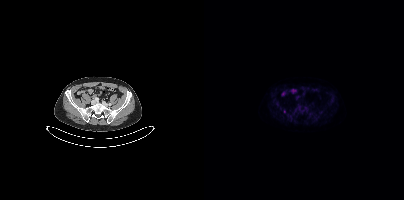
modality: PSMA PET/CT | tracer: 18F-PSMA | view: axial
Coordinates are pixels of the whole 404×200 image, on the PET (right) panel. Small PSMA-avid focus (2 to 4 PET voxels across) near (center x, center y): (284, 111).